A rectangular privacy mask was applied before release. Paired axial CT (left) and PSMA PET (right), 18F-PSMA tracer.
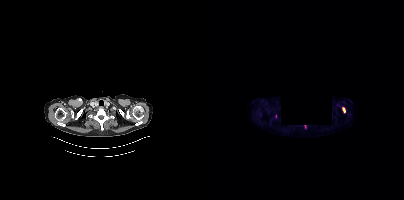
Coordinates are pixels of the whole 404×200 image, on the PET (right) panel. (showing 1 of 2 foci) PSMA-avid tumor lesion bounding box (x1, y1, x2, y2): x1=342 y1=107 x2=345 y2=112.